- Paired axial CT (left) and PSMA PET (right), [18F]PSMA-1007 tracer
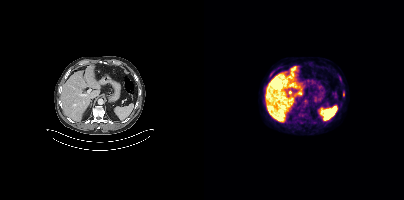
Findings: Coordinates are pixels of the whole 404×200 image, on the PET (right) panel. Small PSMA-avid focus (2 to 4 PET voxels across) near (center x, center y): (343, 94).